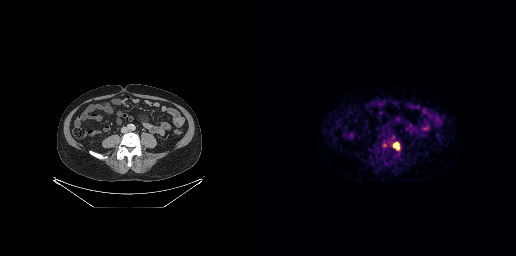
Paired axial CT (left) and PSMA PET (right), [68Ga]Ga-PSMA-11 tracer. Acquired on GE Discovery 690. Slice 96 of 263. PET matrix 256×256, 2.7 mm in-plane voxel size.
Coordinates are pixels of the whole 516×256 image, on the PET (right) panel. PSMA-avid tumor lesion bounding boxes:
| # | x0 | y0 | x1 | y1 |
|---|---|---|---|---|
| 1 | 393 | 142 | 399 | 149 |